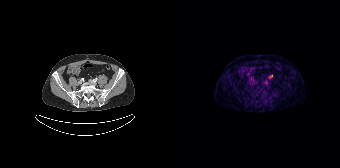
{"modality":"PSMA PET/CT","view":"axial","tracer":"[68Ga]Ga-PSMA-11","image_size":[340,168],"boxes_on":"pet_panel","coord_format":"x0,y0,x1,y1","lesion_bboxes":[],"small_foci_centers":[[271,75]]}